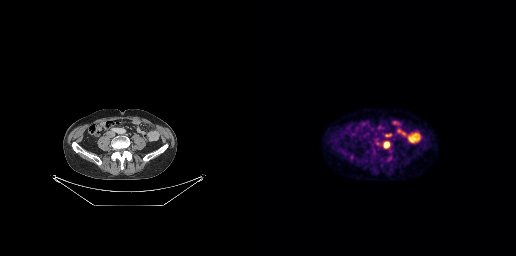
Two-panel axial: CT | PSMA PET, 18F tracer. Coordinates are pixels of the whole 516×256 image, on the PET (right) panel. PSMA-avid tumor lesion bounding boxes (x0,y0,x1,y1): [383,141,389,148]; [385,133,390,137]. Small PSMA-avid focus (2 to 4 PET voxels across) near (center x, center y): (377, 143).